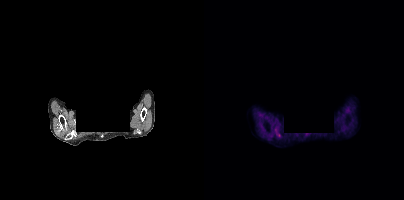
Technique: Two-panel axial: CT | PSMA PET, [18F]PSMA-1007 tracer. slice 342 of 389. PET matrix 200×200, 4.1 mm in-plane voxel size.
Note: An anonymization step blacked out a rectangle over the head in this scan.
Findings: Coordinates are pixels of the whole 404×200 image, on the PET (right) panel. Small PSMA-avid focus (2 to 4 PET voxels across) near (center x, center y): (279, 134).